Paired axial CT (left) and PSMA PET (right), [18F]PSMA-1007 tracer. PET matrix 200×200, 4.1 mm in-plane voxel size.
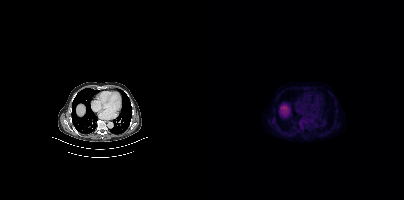
No tumor lesions annotated on this slice.